Technique: Two-panel axial: CT | PSMA PET, 18F-PSMA tracer. slice position z = 570 mm.
Note: Any black rectangle over the head is a privacy mask, not anatomy.
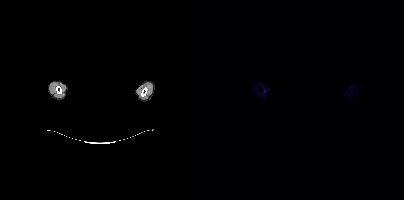
Findings: Negative for PSMA-avid disease on this slice.